- an anonymization step blacked out a rectangle over the head in this scan
- Paired axial CT (left) and PSMA PET (right), 18F-PSMA tracer
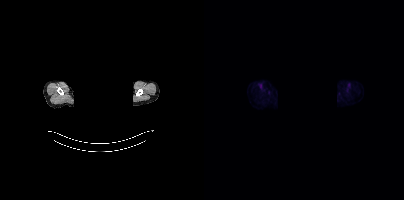
Findings: No tumor lesions annotated on this slice.